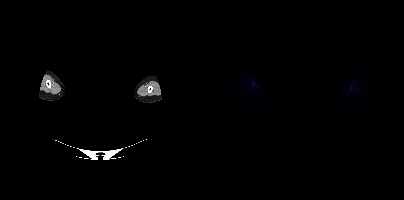
{"modality":"PSMA PET/CT","view":"axial","tracer":"18F","image_size":[404,200],"boxes_on":"pet_panel","coord_format":"x0,y0,x1,y1","psma_avid_lesions":false,"redaction":"head region blacked out before release"}